Left: CT. Right: PSMA PET, same axial level, 68Ga-PSMA tracer.
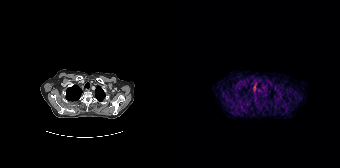
Coordinates are pixels of the whole 340×168 image, on the PET (right) panel. Small PSMA-avid focus (2 to 4 PET voxels across) near (center x, center y): (254, 86).